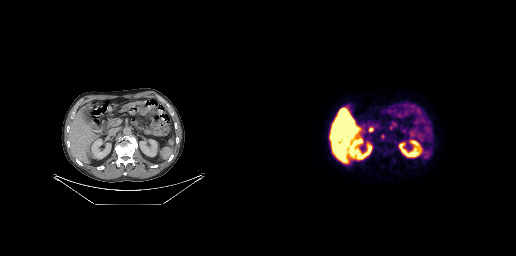
Coordinates are pixels of the whole 516×256 image, on the PET (right) panel. Small PSMA-avid focus (2 to 4 PET voxels across) near (center x, center y): (382, 135).